Two-panel axial: CT | PSMA PET, [68Ga]Ga-PSMA-11 tracer.
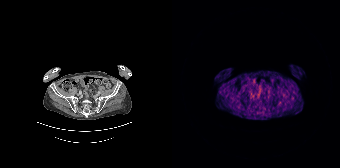
This slice has no annotated PSMA-avid lesion.